modality: PSMA PET/CT | tracer: 18F-PSMA | view: axial
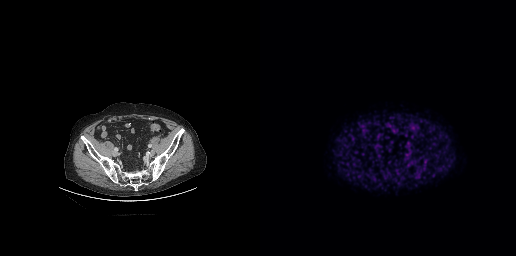
Negative for PSMA-avid disease on this slice.